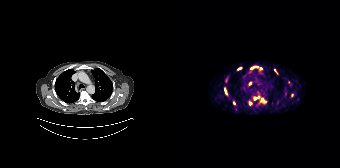
Findings: Coordinates are pixels of the whole 340×168 image, on the PET (right) panel. (showing 8 of 13 foci) PSMA-avid tumor lesion bounding boxes (x0,y0,x1,y1): [224,88,226,94] [254,97,258,99]. Small PSMA-avid foci (2 to 4 PET voxels across) near (center x, center y): (239, 68) (275, 70) (233, 103) (252, 67) (249, 83) (262, 98).
Technique: Paired axial CT (left) and PSMA PET (right), [68Ga]Ga-PSMA-11 tracer.